Left: CT. Right: PSMA PET, same axial level, 18F tracer. Slice position z = -1367 mm. PET matrix 200×200, 4.1 mm in-plane voxel size.
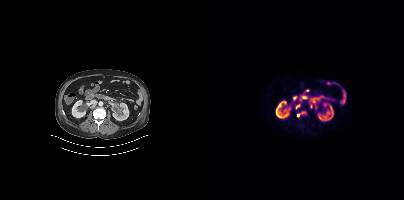
Coordinates are pixels of the whole 404×200 image, on the PET (right) panel. PSMA-avid tumor lesion bounding box (x1, y1, x2, y2): x1=296 y1=104 x2=299 y2=108. Small PSMA-avid foci (2 to 4 PET voxels across) near (center x, center y): (298, 115); (302, 112).